- Two-panel axial: CT | PSMA PET, [68Ga]Ga-PSMA-11 tracer
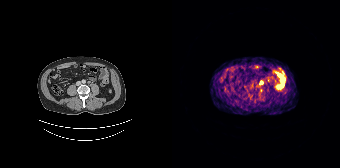
Findings: Coordinates are pixels of the whole 340×168 image, on the PET (right) panel. Small PSMA-avid foci (2 to 4 PET voxels across) near (center x, center y): (261, 82) (261, 90).